Left: CT. Right: PSMA PET, same axial level, [18F]PSMA-1007 tracer.
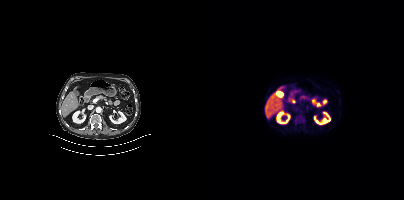
No PSMA-avid tumor lesions on this slice.